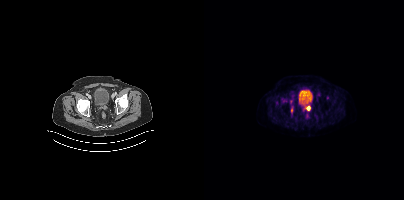
Left: CT. Right: PSMA PET, same axial level, 18F tracer.
Coordinates are pixels of the whole 404×200 image, on the PET (right) panel. PSMA-avid tumor lesion bounding boxes (partial; 2 more foci not listed):
| # | x0 | y0 | x1 | y1 |
|---|---|---|---|---|
| 1 | 306 | 106 | 310 | 110 |